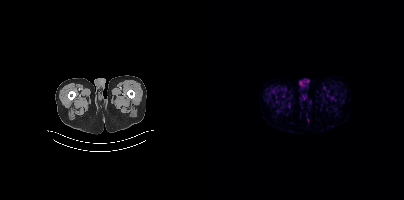
Negative for PSMA-avid disease on this slice.
modality: PSMA PET/CT | tracer: 18F | view: axial | PET matrix: 200×200